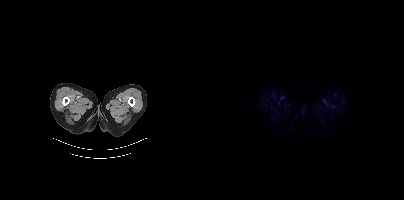
{"modality":"PSMA PET/CT","view":"axial","tracer":"18F-PSMA","image_size":[404,200],"boxes_on":"pet_panel","coord_format":"x0,y0,x1,y1","psma_avid_lesions":false}